modality: PSMA PET/CT | tracer: 68Ga | view: axial | deidentification: rectangular block over head set to black
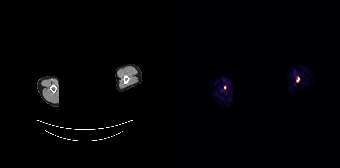
Coordinates are pixels of the whole 340×168 image, on the PET (right) panel. PSMA-avid tumor lesion bounding box (x0,y0,x1,y1): [296,77,299,82].